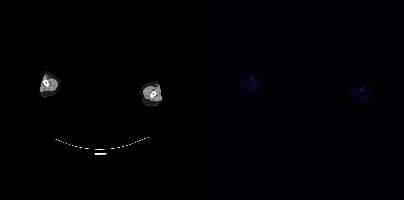
No PSMA-avid tumor lesions on this slice. A rectangular block over the head has been blanked out for de-identification. Two-panel axial: CT | PSMA PET, 18F-PSMA tracer.